Two-panel axial: CT | PSMA PET, 18F-PSMA tracer. Acquired on GE Discovery 690. PET matrix 256×256, 2.7 mm in-plane voxel size.
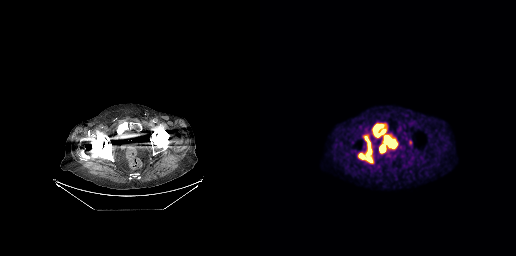
Coordinates are pixels of the whole 516×256 image, on the PET (right) panel. PSMA-avid tumor lesion bounding boxes (x0,y0,x1,y1): [359,140,372,162] [373,124,385,136].